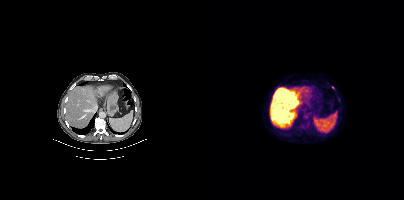
modality: PSMA PET/CT | tracer: [18F]PSMA-1007 | view: axial
Coordinates are pixels of the whole 404×200 image, on the PET (right) panel. Small PSMA-avid focus (2 to 4 PET voxels across) near (center x, center y): (332, 87).